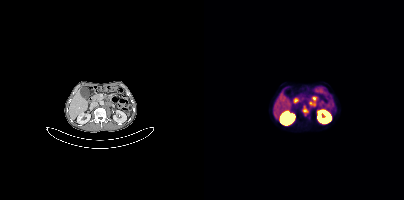
Coordinates are pixels of the whole 404×200 image, on the PET (right) panel. PSMA-avid tumor lesion bounding boxes (x0,y0,x1,y1): [309,96,316,106] [302,106,308,115].